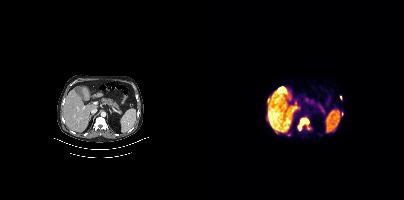
Coordinates are pixels of the whole 404×200 image, on the PET (right) panel. (showing 3 of 4 foci) PSMA-avid tumor lesion bounding boxes (x0,y0,x1,y1): [298,118,309,129] [268,98,270,102]. Small PSMA-avid focus (2 to 4 PET voxels across) near (center x, center y): (340, 97).